- Left: CT. Right: PSMA PET, same axial level, [18F]PSMA-1007 tracer
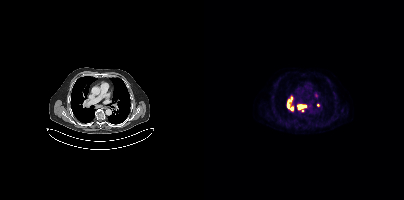
Findings: Coordinates are pixels of the whole 404×200 image, on the PET (right) panel. PSMA-avid tumor lesion bounding box (x1, y1, x2, y2): x1=298 y1=105 x2=305 y2=109.